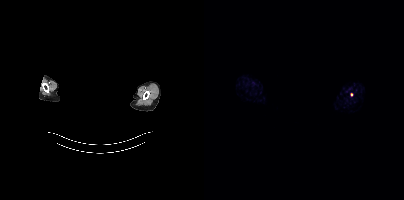
{"modality":"PSMA PET/CT","view":"axial","tracer":"[68Ga]Ga-PSMA-11","image_size":[404,200],"boxes_on":"pet_panel","coord_format":"x0,y0,x1,y1","lesion_bboxes":[],"small_foci_centers":[[351,94]],"deidentification":"head region blacked out before release"}